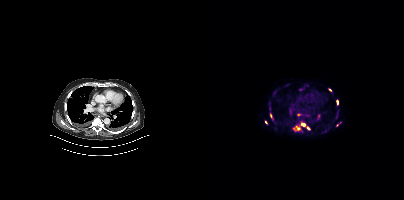
modality: PSMA PET/CT | tracer: [18F]PSMA-1007 | view: axial | PET matrix: 200×200
Coordinates are pixels of the whole 404×200 image, on the PET (right) panel. (showing 7 of 8 foci) PSMA-avid tumor lesion bounding boxes (x0, y0)-(x1, y1): (293, 121)-(310, 131) | (336, 100)-(338, 105). Small PSMA-avid foci (2 to 4 PET voxels across) near (center x, center y): (330, 90) | (270, 115) | (337, 125) | (266, 122) | (298, 114).